Paired axial CT (left) and PSMA PET (right), 18F tracer. Slice position z = -307 mm.
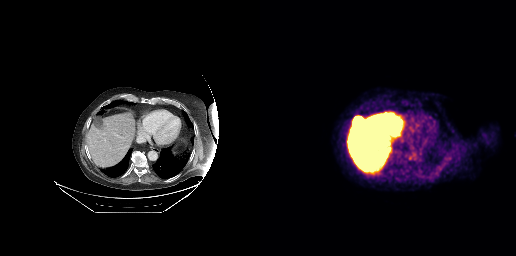
Negative for PSMA-avid disease on this slice.